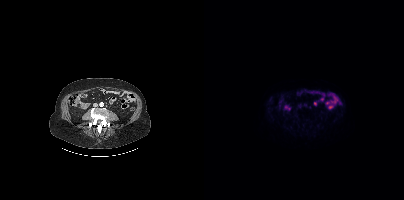
- Paired axial CT (left) and PSMA PET (right), [18F]PSMA-1007 tracer
Findings: Negative for PSMA-avid disease on this slice.